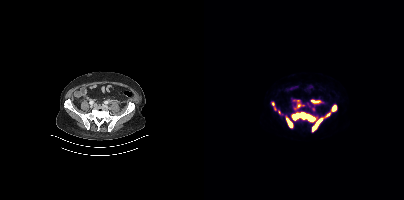
Coordinates are pixels of the whole 404×200 image, on the PET (right) panel. (showing 8 of 11 foci) PSMA-avid tumor lesion bounding boxes (x0, y0)-(x1, y1): (291, 112)-(315, 122); (312, 112)-(330, 131); (286, 117)-(293, 127); (311, 100)-(320, 103); (331, 105)-(336, 111). Small PSMA-avid foci (2 to 4 PET voxels across) near (center x, center y): (298, 105); (273, 103); (297, 100).